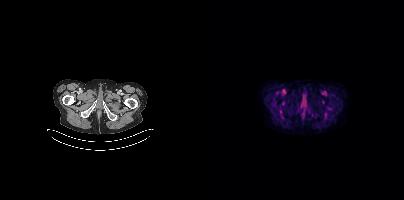
Findings: No PSMA-avid tumor lesions on this slice.
Technique: Left: CT. Right: PSMA PET, same axial level, 18F-PSMA tracer. acquired on Siemens Biograph mCT Flow 20. PET matrix 200×200, 4.1 mm in-plane voxel size.